Two-panel axial: CT | PSMA PET, 18F-PSMA tracer. Slice 176 of 508.
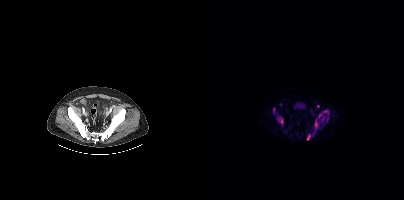
Coordinates are pixels of the whole 404×200 image, on the PET (right) panel. (showing 5 of 8 foci) PSMA-avid tumor lesion bounding boxes (x0,y0,x1,y1): [318,110,328,117], [315,119,318,127], [307,134,310,140], [281,119,282,123], [322,117,324,121].